Paired axial CT (left) and PSMA PET (right), 18F tracer.
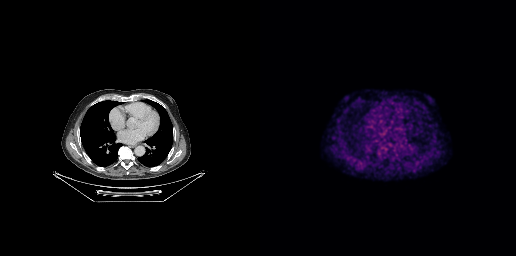
No tumor lesions annotated on this slice.